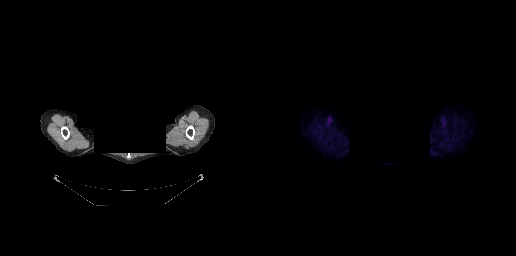
No PSMA-avid tumor lesions on this slice.
A rectangular block over the head has been blanked out for de-identification.